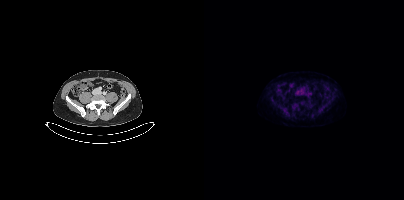
Technique: Two-panel axial: CT | PSMA PET, 18F-PSMA tracer. PET matrix 200×200, 4.1 mm in-plane voxel size.
Findings: This slice has no annotated PSMA-avid lesion.